Technique: Paired axial CT (left) and PSMA PET (right), [18F]PSMA-1007 tracer. slice position z = -216 mm.
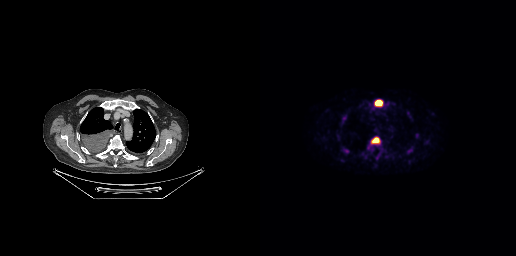
Findings: Coordinates are pixels of the whole 516×256 image, on the PET (right) panel. (showing 3 of 5 foci) PSMA-avid tumor lesion bounding boxes (x1, y1, x2, y2): x1=371 y1=136 x2=380 y2=144 / x1=374 y1=99 x2=383 y2=106. Small PSMA-avid focus (2 to 4 PET voxels across) near (center x, center y): (344, 118).